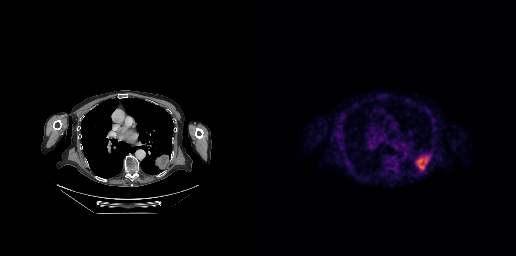
Coordinates are pixels of the whole 516×256 image, on the PET (right) panel. PSMA-avid tumor lesion bounding box (x0,y0,x1,y1): [415,155,429,170]. Left: CT. Right: PSMA PET, same axial level, [18F]PSMA-1007 tracer. PET matrix 256×256, 2.7 mm in-plane voxel size.